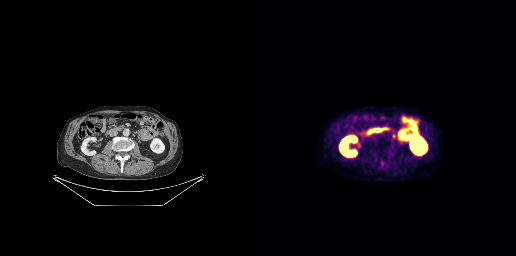
Coordinates are pixels of the whole 516×256 image, on the PET (right) panel. (showing 1 of 2 foci) PSMA-avid tumor lesion bounding box (x1, y1, x2, y2): x1=392 y1=134 x2=395 y2=138.